Left: CT. Right: PSMA PET, same axial level, [18F]PSMA-1007 tracer. Slice 131 of 401. PET matrix 200×200, 4.1 mm in-plane voxel size.
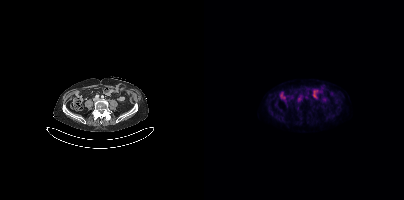
No tumor lesions annotated on this slice.